Technique: Left: CT. Right: PSMA PET, same axial level, 68Ga-PSMA tracer.
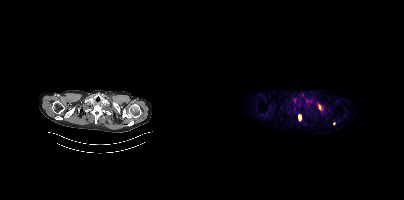
Findings: Coordinates are pixels of the whole 404×200 image, on the PET (right) panel. PSMA-avid tumor lesion bounding box (x0,y0,x1,y1): [319,105,321,109]. Small PSMA-avid foci (2 to 4 PET voxels across) near (center x, center y): (299, 117); (333, 123).